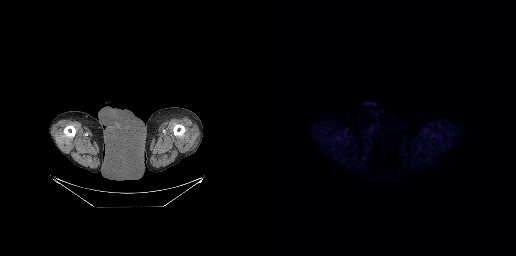
- Paired axial CT (left) and PSMA PET (right), [18F]PSMA-1007 tracer
- slice 42 of 299
- PET matrix 256×256, 2.7 mm in-plane voxel size
Findings: Negative for PSMA-avid disease on this slice.